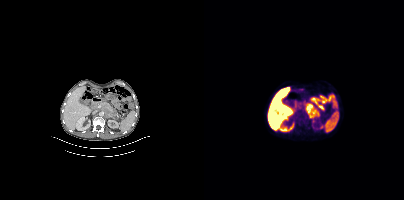
Coordinates are pixels of the whole 404×200 image, on the PET (right) panel. (showing 1 of 2 foci) PSMA-avid tumor lesion bounding box (x0,y0,x1,y1): [306,103,318,118].